Paired axial CT (left) and PSMA PET (right), [18F]PSMA-1007 tracer. Acquired on Siemens Biograph mCT Flow 20. PET matrix 200×200, 4.1 mm in-plane voxel size.
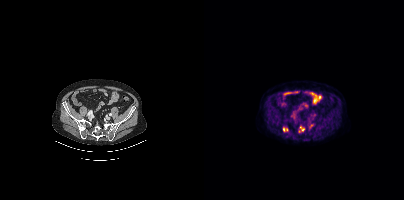
Coordinates are pixels of the whole 404×200 image, on the PET (right) panel. (showing 2 of 3 foci) PSMA-avid tumor lesion bounding box (x1, y1, x2, y2): x1=283 y1=127 x2=288 y2=131. Small PSMA-avid focus (2 to 4 PET voxels across) near (center x, center y): (303, 129).